Technique: Two-panel axial: CT | PSMA PET, 18F-PSMA tracer. slice 397 of 431. PET matrix 200×200, 4.1 mm in-plane voxel size.
Note: An anonymization step blacked out a rectangle over the head in this scan.
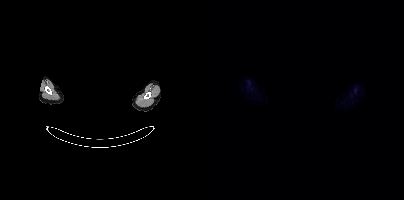
Findings: No tumor lesions annotated on this slice.